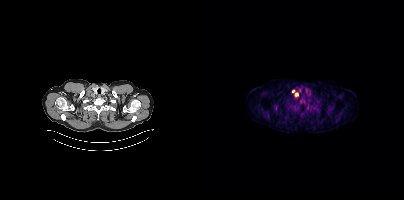
Two-panel axial: CT | PSMA PET, [18F]PSMA-1007 tracer. Slice position z = 1720 mm. PET matrix 200×200, 4.1 mm in-plane voxel size. Coordinates are pixels of the whole 404×200 image, on the PET (right) panel. PSMA-avid tumor lesion bounding box (x0, y0)-(x1, y1): (295, 92)-(298, 96). Small PSMA-avid focus (2 to 4 PET voxels across) near (center x, center y): (293, 91).